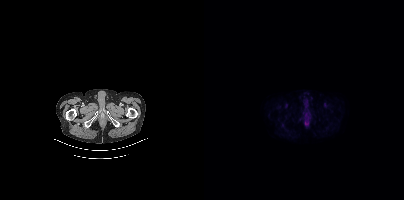
Paired axial CT (left) and PSMA PET (right), 18F tracer. Acquired on Siemens Biograph mCT Flow 20. PET matrix 200×200, 4.1 mm in-plane voxel size. No PSMA-avid tumor lesions on this slice.